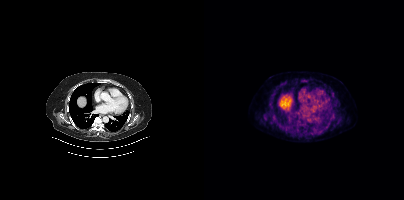
Technique: Left: CT. Right: PSMA PET, same axial level, 18F-PSMA tracer. acquired on Siemens Biograph mCT Flow 20. slice 301 of 438. PET matrix 200×200, 4.1 mm in-plane voxel size.
Findings: This slice has no annotated PSMA-avid lesion.